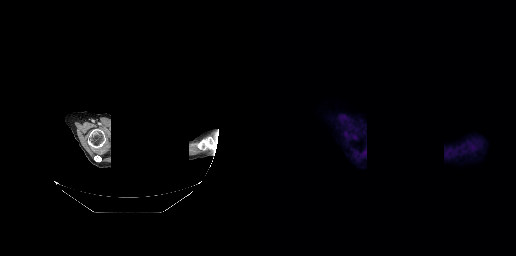
{"modality":"PSMA PET/CT","view":"axial","tracer":"[18F]PSMA-1007","image_size":[516,256],"boxes_on":"pet_panel","coord_format":"x0,y0,x1,y1","redaction":"face masked with black rectangle","psma_avid_lesions":false}